- Paired axial CT (left) and PSMA PET (right), 18F tracer
- acquired on Siemens Biograph mCT Flow 20
- PET matrix 200×200, 4.1 mm in-plane voxel size
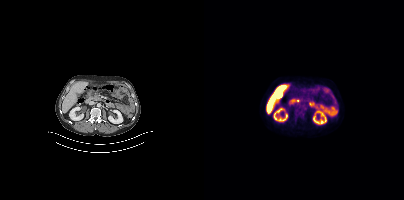
Findings: No tumor lesions annotated on this slice.